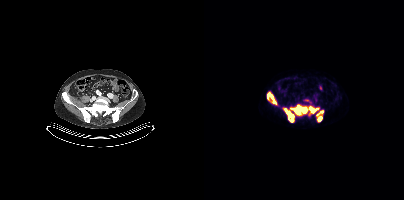
{"modality":"PSMA PET/CT","view":"axial","tracer":"18F-PSMA","image_size":[404,200],"boxes_on":"pet_panel","coord_format":"x0,y0,x1,y1","lesion_bboxes":[[290,105,307,114],[284,108,294,122],[267,92,276,104],[309,106,317,114],[317,111,323,121]]}